Two-panel axial: CT | PSMA PET, 18F tracer. Acquired on Siemens Biograph mCT Flow 20. Slice position z = -372 mm. PET matrix 200×200, 4.1 mm in-plane voxel size.
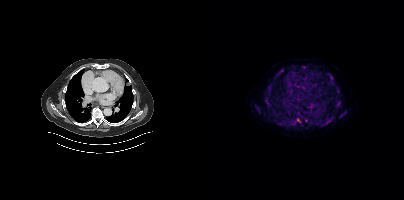
Coordinates are pixels of the whole 404×200 image, on the PET (right) panel. PSMA-avid tumor lesion bounding boxes (partial; 2 more foci not listed):
| # | x0 | y0 | x1 | y1 |
|---|---|---|---|---|
| 1 | 328 | 73 | 334 | 85 |
| 2 | 326 | 119 | 331 | 124 |
| 3 | 267 | 89 | 271 | 94 |
| 4 | 278 | 69 | 283 | 74 |
| 5 | 264 | 97 | 268 | 100 |
| 6 | 337 | 100 | 340 | 104 |
| 7 | 300 | 114 | 305 | 118 |
| 8 | 292 | 121 | 295 | 125 |
| 9 | 331 | 115 | 334 | 119 |
Small PSMA-avid foci (2 to 4 PET voxels across) near (center x, center y): (257, 108); (337, 87); (271, 115); (343, 114); (306, 120); (297, 119).